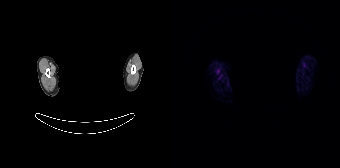
The head region is masked for de-identification. Paired axial CT (left) and PSMA PET (right), [68Ga]Ga-PSMA-11 tracer. Slice 181 of 195. PET matrix 168×168, 4.1 mm in-plane voxel size. No tumor lesions annotated on this slice.